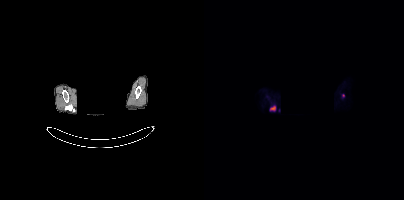
deidentification: head region blacked out before release | modality: PSMA PET/CT | tracer: 18F-PSMA | view: axial | PET matrix: 200×200
Coordinates are pixels of the whole 404×200 image, on the PET (right) panel. PSMA-avid tumor lesion bounding box (x0, y0)-(x1, y1): (270, 106)-(275, 110). Small PSMA-avid focus (2 to 4 PET voxels across) near (center x, center y): (343, 95).